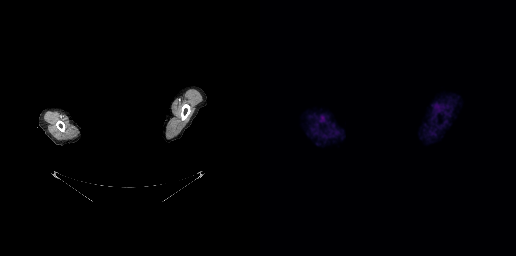
{"modality":"PSMA PET/CT","view":"axial","tracer":"[18F]PSMA-1007","image_size":[516,256],"boxes_on":"pet_panel","coord_format":"x0,y0,x1,y1","psma_avid_lesions":false,"de-identification":"privacy mask over head"}